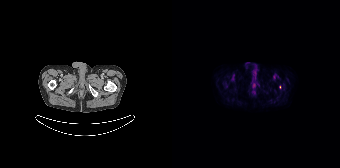
- Left: CT. Right: PSMA PET, same axial level, 18F tracer
- slice position z = -1445 mm
Findings: Only PSMA-avid lesion pieces thinner than 2 PET voxels on this slice (not listed).